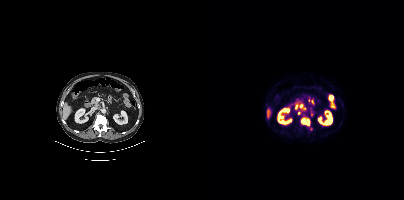
modality: PSMA PET/CT | tracer: 18F-PSMA | view: axial
Coordinates are pixels of the whole 404×200 image, on the PET (right) panel. PSMA-avid tumor lesion bounding box (x1, y1, x2, y2): x1=301 y1=118 x2=309 y2=125. Small PSMA-avid foci (2 to 4 PET voxels across) near (center x, center y): (301, 106); (298, 112).